Technique: Left: CT. Right: PSMA PET, same axial level, [68Ga]Ga-PSMA-11 tracer. acquired on Siemens Biograph 64-4R TruePoint. PET matrix 168×168, 4.1 mm in-plane voxel size.
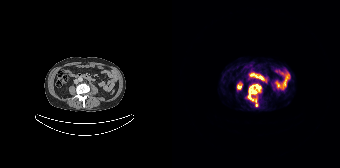
Findings: Coordinates are pixels of the whole 340×168 image, on the PET (right) panel. PSMA-avid tumor lesion bounding box (x0, y0)-(x1, y1): (248, 84)-(260, 98). Small PSMA-avid foci (2 to 4 PET voxels across) near (center x, center y): (252, 99) / (256, 104).